Paired axial CT (left) and PSMA PET (right), 18F tracer. Acquired on Siemens Biograph mCT Flow 20. Slice 282 of 356.
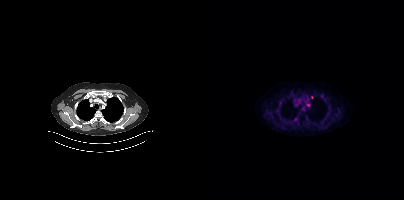
Only PSMA-avid lesion pieces thinner than 2 PET voxels on this slice (not listed).